- Left: CT. Right: PSMA PET, same axial level, 68Ga tracer
- slice 89 of 227
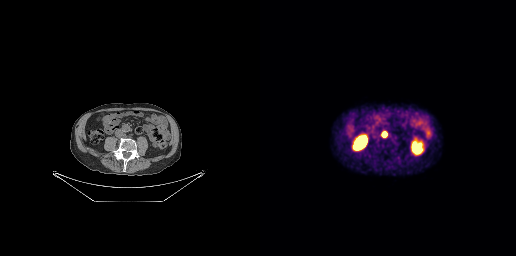
Findings: Coordinates are pixels of the whole 516×256 image, on the PET (right) panel. PSMA-avid tumor lesion bounding box (x0, y0)-(x1, y1): (382, 132)-(386, 136).